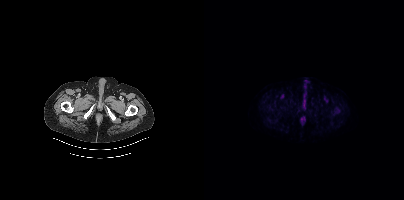
- Two-panel axial: CT | PSMA PET, [18F]PSMA-1007 tracer
- PET matrix 200×200, 4.1 mm in-plane voxel size
Findings: Coordinates are pixels of the whole 404×200 image, on the PET (right) panel. Small PSMA-avid focus (2 to 4 PET voxels across) near (center x, center y): (338, 110).